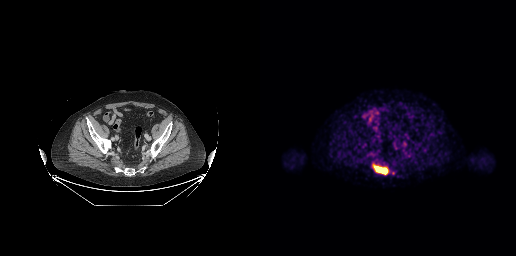
Findings: Coordinates are pixels of the whole 516×256 image, on the PET (right) panel. PSMA-avid tumor lesion bounding box (x0,y0,x1,y1): [373,164,388,174].
Technique: Two-panel axial: CT | PSMA PET, [18F]PSMA-1007 tracer. PET matrix 256×256, 2.7 mm in-plane voxel size.